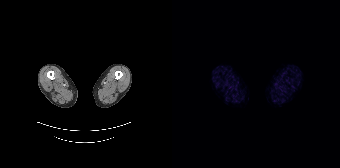
This slice has no annotated PSMA-avid lesion.